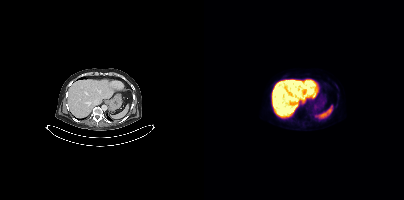
This slice has no annotated PSMA-avid lesion.